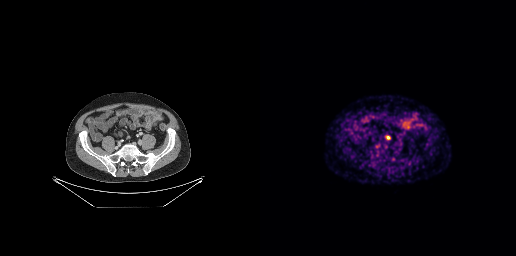
{"image_size":[516,256],"boxes_on":"pet_panel","coord_format":"x0,y0,x1,y1","lesion_bboxes":[[386,136,390,139]],"modality":"PSMA PET/CT","view":"axial","tracer":"68Ga-PSMA"}